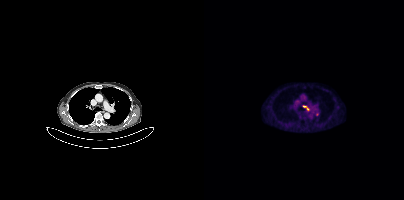
Technique: Left: CT. Right: PSMA PET, same axial level, 18F-PSMA tracer.
Findings: Coordinates are pixels of the whole 404×200 image, on the PET (right) panel. (showing 1 of 2 foci) PSMA-avid tumor lesion bounding box (x0, y0)-(x1, y1): (302, 105)-(309, 111).